A rectangular block over the head has been blanked out for de-identification.
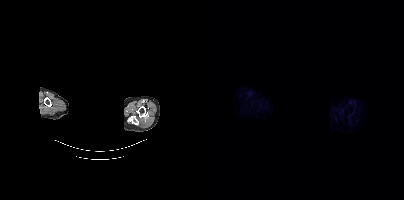
This slice has no annotated PSMA-avid lesion.